The face region was removed for patient privacy by blanking a rectangle over the head. Left: CT. Right: PSMA PET, same axial level, [18F]PSMA-1007 tracer. Slice 403 of 429. PET matrix 200×200, 4.1 mm in-plane voxel size.
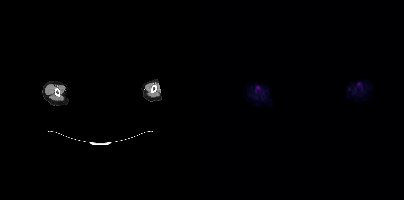
No tumor lesions annotated on this slice.